Technique: Left: CT. Right: PSMA PET, same axial level, 18F tracer.
Note: Privacy masking over the head, with the pixels inside a rectangle set to black.
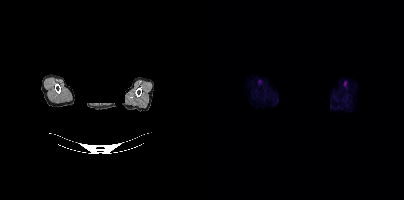
Findings: Negative for PSMA-avid disease on this slice.